modality: PSMA PET/CT | tracer: 18F-PSMA | view: axial
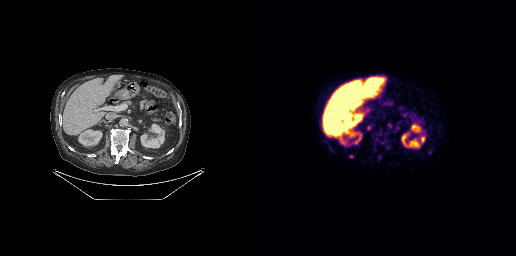
Coordinates are pixels of the whole 516×256 image, on the PET (right) panel. PSMA-avid tumor lesion bounding boxes (x0,y0,x1,y1): [349,155,353,158] [367,126,370,130]. Small PSMA-avid focus (2 to 4 PET voxels across) near (center x, center y): (429, 152).